A rectangle over the head was blacked out to remove identifiable facial features. Two-panel axial: CT | PSMA PET, 18F-PSMA tracer. Slice position z = -83 mm.
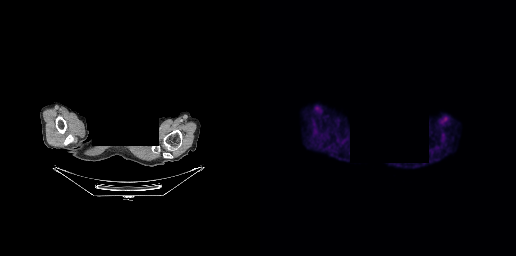
Coordinates are pixels of the whole 516×256 image, on the PET (right) panel. PSMA-avid tumor lesion bounding boxes:
| # | x0 | y0 | x1 | y1 |
|---|---|---|---|---|
| 1 | 433 | 146 | 439 | 150 |